Paired axial CT (left) and PSMA PET (right), 18F tracer. Slice position z = -572 mm. PET matrix 200×200, 4.1 mm in-plane voxel size.
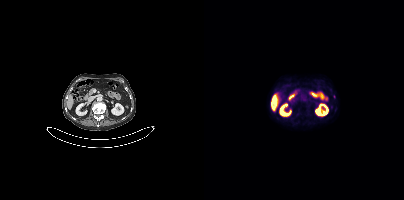
Coordinates are pixels of the whole 404×200 image, on the PET (right) panel. Small PSMA-avid focus (2 to 4 PET voxels across) near (center x, center y): (334, 96).